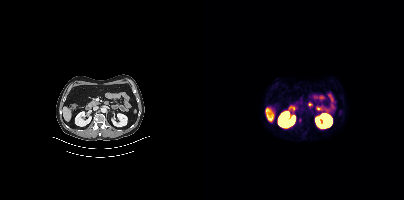
Findings: Coordinates are pixels of the whole 404×200 image, on the PET (right) panel. PSMA-avid tumor lesion bounding box (x0, y0)-(x1, y1): (299, 118)-(301, 122).
- Left: CT. Right: PSMA PET, same axial level, 68Ga tracer
- acquired on Siemens Biograph mCT Flow 20
- PET matrix 200×200, 4.1 mm in-plane voxel size